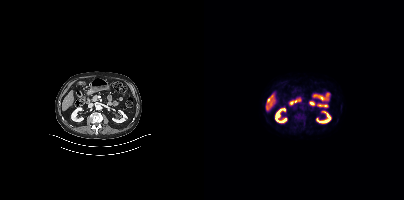
Paired axial CT (left) and PSMA PET (right), 18F-PSMA tracer. Slice 198 of 423. PET matrix 200×200, 4.1 mm in-plane voxel size. No PSMA-avid tumor lesions on this slice.